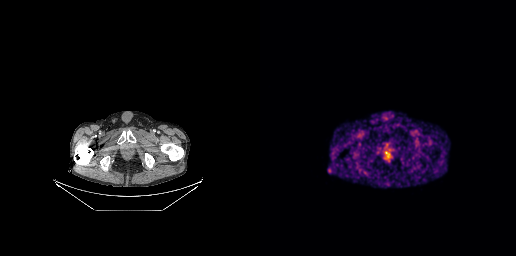
modality: PSMA PET/CT | tracer: [68Ga]Ga-PSMA-11 | view: axial
No tumor lesions annotated on this slice.